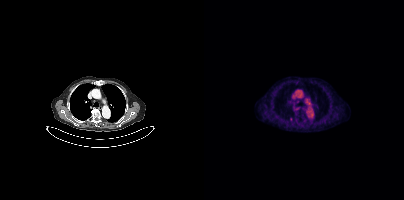
Coordinates are pixels of the whole 404×200 image, on the PET (right) panel. Small PSMA-avid focus (2 to 4 PET voxels across) near (center x, center y): (291, 119).